Two-panel axial: CT | PSMA PET, [18F]PSMA-1007 tracer. Acquired on GE Discovery 690. PET matrix 256×256, 2.7 mm in-plane voxel size.
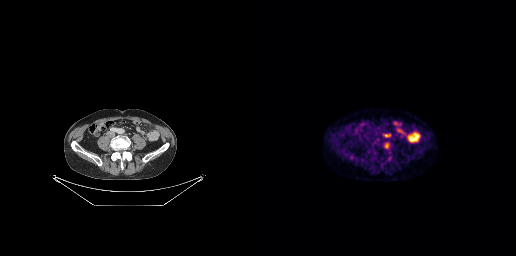
Coordinates are pixels of the whole 516×256 image, on the PET (right) panel. PSMA-avid tumor lesion bounding boxes:
| # | x0 | y0 | x1 | y1 |
|---|---|---|---|---|
| 1 | 383 | 133 | 390 | 137 |
Small PSMA-avid focus (2 to 4 PET voxels across) near (center x, center y): (386, 145).